Paired axial CT (left) and PSMA PET (right), 18F-PSMA tracer. Acquired on Siemens Biograph mCT Flow 20. PET matrix 200×200, 4.1 mm in-plane voxel size.
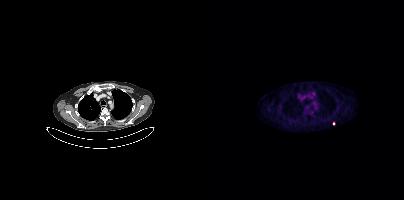
Coordinates are pixels of the whole 404×200 image, on the PET (right) panel. Small PSMA-avid focus (2 to 4 PET voxels across) near (center x, center y): (333, 123).